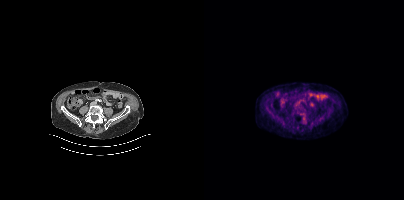
No tumor lesions annotated on this slice. Paired axial CT (left) and PSMA PET (right), [18F]PSMA-1007 tracer. Acquired on Siemens Biograph mCT Flow 20. PET matrix 200×200, 4.1 mm in-plane voxel size.